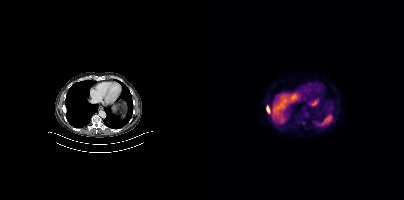
{"modality":"PSMA PET/CT","view":"axial","tracer":"18F-PSMA","image_size":[404,200],"boxes_on":"pet_panel","coord_format":"x0,y0,x1,y1","lesion_bboxes":[[266,106,269,112]]}